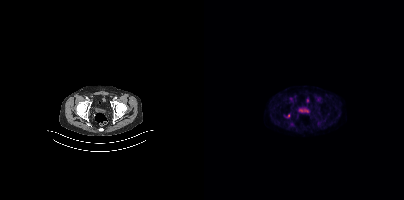
Coordinates are pixels of the whole 404×200 image, on the PET (right) panel. Small PSMA-avid focus (2 to 4 PET voxels across) near (center x, center y): (288, 115).
modality: PSMA PET/CT | tracer: 18F | view: axial | PET matrix: 200×200